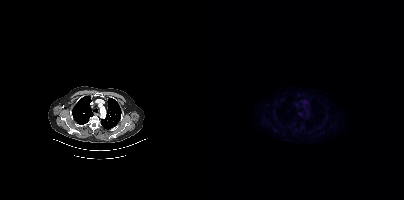
modality: PSMA PET/CT | tracer: 18F-PSMA | view: axial
No tumor lesions annotated on this slice.